Paired axial CT (left) and PSMA PET (right), 68Ga-PSMA tracer. Acquired on GE Discovery 690. Slice position z = -728 mm. PET matrix 256×256, 2.7 mm in-plane voxel size.
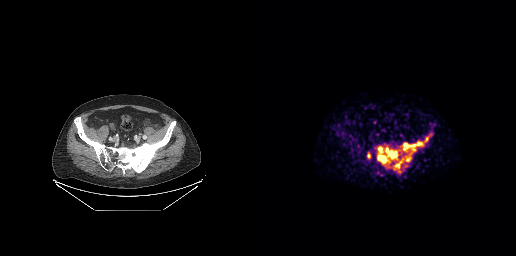
Coordinates are pixels of the whole 516×256 image, on the PET (right) panel. PSMA-avid tumor lesion bounding boxes (partial; 2 more foci not listed):
| # | x0 | y0 | x1 | y1 |
|---|---|---|---|---|
| 1 | 377 | 146 | 397 | 163 |
| 2 | 403 | 141 | 423 | 151 |
| 3 | 394 | 159 | 403 | 168 |
| 4 | 406 | 157 | 410 | 161 |
| 5 | 425 | 137 | 428 | 141 |
Small PSMA-avid focus (2 to 4 PET voxels across) near (center x, center y): (369, 155).